Left: CT. Right: PSMA PET, same axial level, 18F tracer. Slice 51 of 299. PET matrix 256×256, 2.7 mm in-plane voxel size.
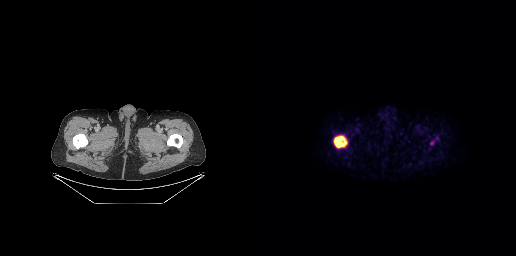
Coordinates are pixels of the whole 516×256 image, on the PET (right) panel. (showing 1 of 2 foci) PSMA-avid tumor lesion bounding box (x0, y0)-(x1, y1): (334, 135)-(347, 147).